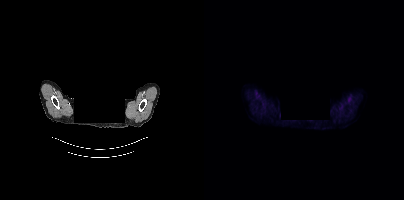
{"modality":"PSMA PET/CT","view":"axial","tracer":"18F","image_size":[404,200],"boxes_on":"pet_panel","coord_format":"x0,y0,x1,y1","psma_avid_lesions":false,"deidentification":"rectangular block over head set to black"}